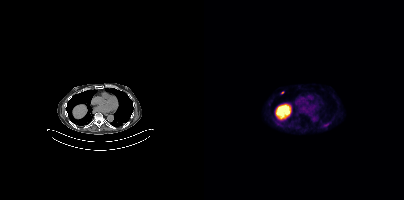
Findings: Coordinates are pixels of the whole 404×200 image, on the PET (right) panel. Small PSMA-avid focus (2 to 4 PET voxels across) near (center x, center y): (282, 92).
Technique: Paired axial CT (left) and PSMA PET (right), 18F tracer.